modality: PSMA PET/CT | tracer: 18F | view: axial | PET matrix: 200×200
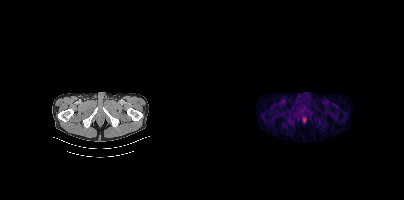
No tumor lesions annotated on this slice.